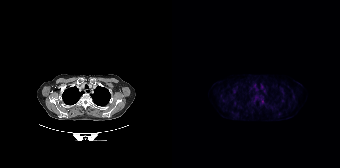
Only PSMA-avid lesion pieces thinner than 2 PET voxels on this slice (not listed).
modality: PSMA PET/CT | tracer: 18F | view: axial